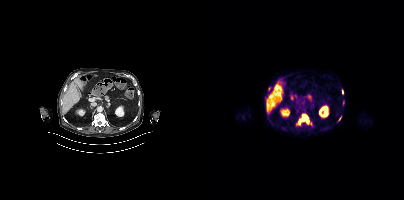
Coordinates are pixels of the whole 404×200 image, on the PET (right) panel. PSMA-avid tumor lesion bounding boxes (x0, y0)-(x1, y1): (297, 114)-(312, 126); (342, 90)-(343, 94); (338, 116)-(341, 121); (343, 101)-(344, 105). Small PSMA-avid focus (2 to 4 PET voxels across) near (center x, center y): (269, 88).